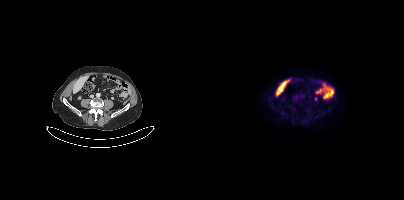
No tumor lesions annotated on this slice.